- Paired axial CT (left) and PSMA PET (right), [18F]PSMA-1007 tracer
- slice 17 of 165
- PET matrix 168×168, 4.1 mm in-plane voxel size
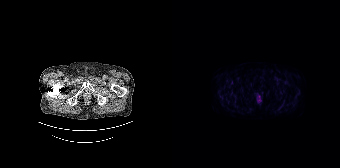
Findings: Negative for PSMA-avid disease on this slice.